- Paired axial CT (left) and PSMA PET (right), 18F-PSMA tracer
- slice 160 of 401
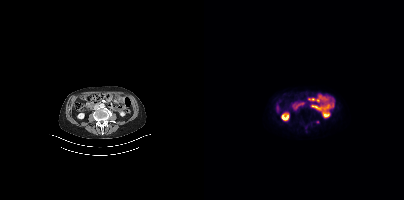
Findings: Coordinates are pixels of the whole 404×200 image, on the PET (right) panel. Small PSMA-avid focus (2 to 4 PET voxels across) near (center x, center y): (317, 121).